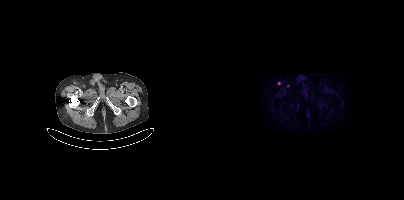
Two-panel axial: CT | PSMA PET, [18F]PSMA-1007 tracer. PET matrix 200×200, 4.1 mm in-plane voxel size. Coordinates are pixels of the whole 404×200 image, on the PET (right) panel. Small PSMA-avid foci (2 to 4 PET voxels across) near (center x, center y): (279, 83) (287, 85).